Technique: Left: CT. Right: PSMA PET, same axial level, [68Ga]Ga-PSMA-11 tracer. slice position z = -1192 mm. PET matrix 168×168, 4.1 mm in-plane voxel size.
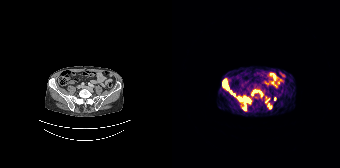
Findings: Coordinates are pixels of the whole 340×168 image, on the PET (right) panel. PSMA-avid tumor lesion bounding boxes (x1, y1, x2, y2): x1=223 y1=79 x2=228 y2=90 / x1=242 y1=105 x2=246 y2=110 / x1=244 y1=97 x2=250 y2=102 / x1=230 y1=91 x2=235 y2=95. Small PSMA-avid foci (2 to 4 PET voxels across) near (center x, center y): (239, 98) / (255, 90) / (270, 107) / (274, 98) / (259, 91).